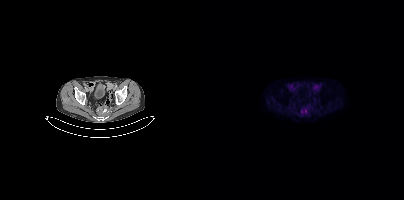
modality: PSMA PET/CT | tracer: 18F-PSMA | view: axial | PET matrix: 200×200
Coordinates are pixels of the whole 404×200 image, on the PET (right) panel. PSMA-avid tumor lesion bounding box (x0,y0,x1,y1): [304,109,306,113]. Small PSMA-avid focus (2 to 4 PET voxels across) near (center x, center y): (301, 111).